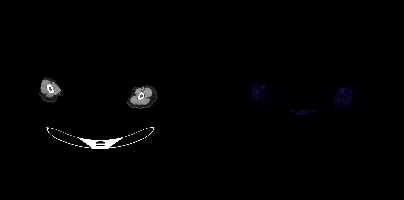
redaction: head region blacked out before release | modality: PSMA PET/CT | tracer: 18F | view: axial
Negative for PSMA-avid disease on this slice.